Two-panel axial: CT | PSMA PET, 68Ga tracer. Slice 66 of 165. PET matrix 168×168, 4.1 mm in-plane voxel size.
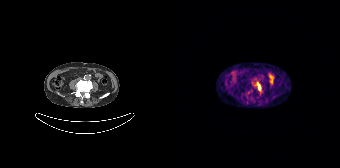
Coordinates are pixels of the whole 340×168 image, on the PET (right) panel. PSMA-avid tumor lesion bounding boxes:
| # | x0 | y0 | x1 | y1 |
|---|---|---|---|---|
| 1 | 255 | 83 | 262 | 95 |